Technique: Left: CT. Right: PSMA PET, same axial level, [18F]PSMA-1007 tracer. PET matrix 200×200, 4.1 mm in-plane voxel size.
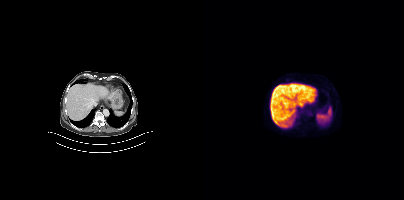
Findings: No PSMA-avid tumor lesions on this slice.